Technique: Left: CT. Right: PSMA PET, same axial level, 18F tracer. acquired on Siemens Biograph mCT Flow 20.
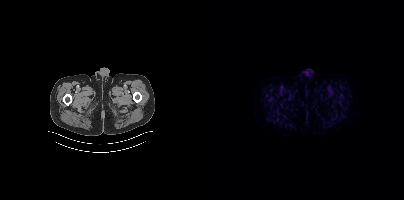
Findings: Negative for PSMA-avid disease on this slice.